modality: PSMA PET/CT | tracer: 68Ga | view: axial
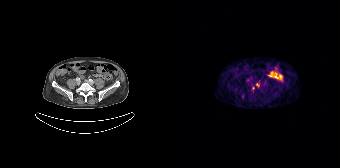
Coordinates are pixels of the whole 340×168 image, on the PET (right) panel. (showing 2 of 3 foci) Small PSMA-avid foci (2 to 4 PET voxels across) near (center x, center y): (257, 84); (253, 88).